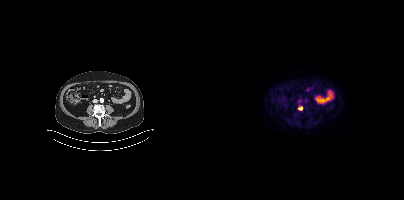
Technique: Two-panel axial: CT | PSMA PET, 18F tracer. slice position z = -1504 mm. PET matrix 200×200, 4.1 mm in-plane voxel size.
Findings: Coordinates are pixels of the whole 404×200 image, on the PET (right) panel. PSMA-avid tumor lesion bounding box (x1, y1, x2, y2): x1=298 y1=107 x2=302 y2=110.